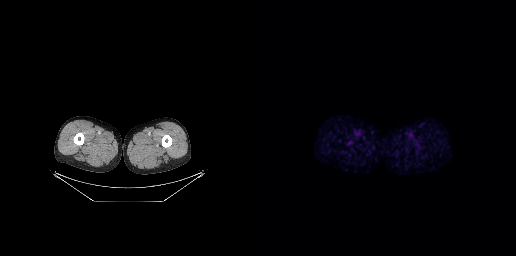
Two-panel axial: CT | PSMA PET, 18F tracer. Acquired on GE Discovery 690. PET matrix 256×256, 2.7 mm in-plane voxel size. This slice has no annotated PSMA-avid lesion.